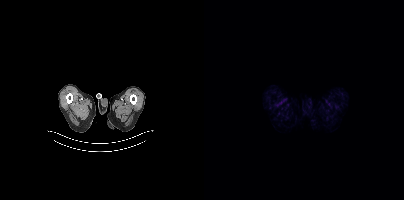
This slice has no annotated PSMA-avid lesion.
modality: PSMA PET/CT | tracer: [18F]PSMA-1007 | view: axial